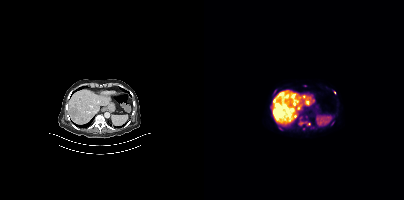
Coordinates are pixels of the whole 404×200 image, on the PET (right) panel. Small PSMA-avid foci (2 to 4 PET voxels across) near (center x, center y): (309, 124) / (334, 92).
modality: PSMA PET/CT | tracer: [18F]PSMA-1007 | view: axial